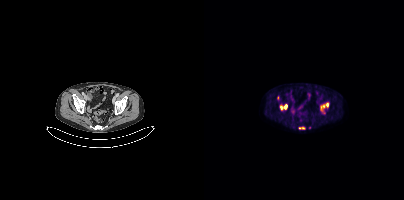
Coordinates are pixels of the whole 404×200 image, on the PET (right) panel. PSMA-avid tumor lesion bounding boxes (x0, y0)-(x1, y1): (320, 102)-(329, 113) | (280, 104)-(287, 110) | (299, 127)-(305, 129). Small PSMA-avid focus (2 to 4 PET voxels across) near (center x, center y): (277, 97).